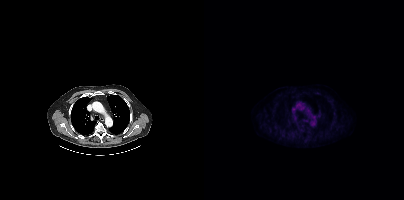
No tumor lesions annotated on this slice.